Two-panel axial: CT | PSMA PET, 68Ga tracer.
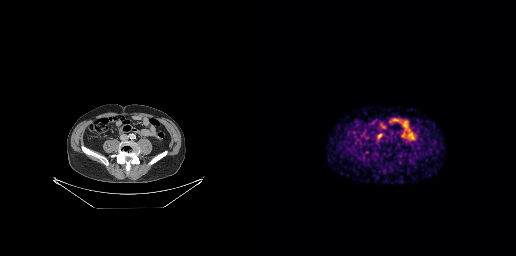
Coordinates are pixels of the whole 516×256 image, on the PET (right) panel. PSMA-avid tumor lesion bounding box (x0,y0,x1,y1): [377,133,382,139].